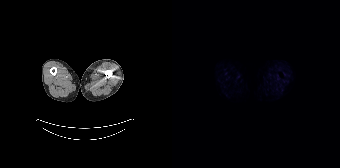
No tumor lesions annotated on this slice.